modality: PSMA PET/CT | tracer: 68Ga | view: axial | PET matrix: 256×256
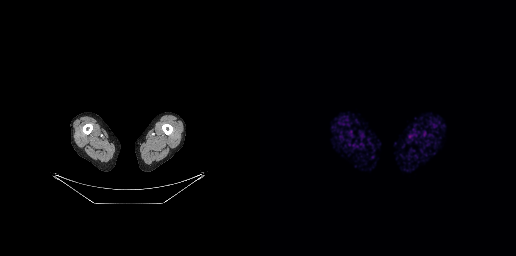
No tumor lesions annotated on this slice.